modality: PSMA PET/CT | tracer: [68Ga]Ga-PSMA-11 | view: axial | PET matrix: 168×168
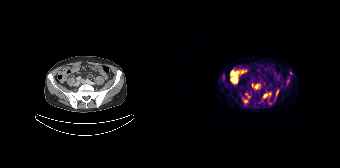
Coordinates are pixels of the whole 340×168 image, on the PET (right) panel. (showing 5 of 6 foci) PSMA-avid tumor lesion bounding boxes (x1, y1, x2, y2): x1=243 y1=93 x2=250 y2=103 / x1=255 y1=84 x2=257 y2=88 / x1=276 y1=90 x2=278 y2=95. Small PSMA-avid foci (2 to 4 PET voxels across) near (center x, center y): (265, 95) / (287, 80).